Technique: Paired axial CT (left) and PSMA PET (right), 18F-PSMA tracer. slice position z = -304 mm.
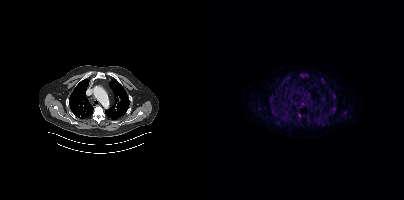
Findings: Coordinates are pixels of the whole 404×200 image, on the PET (right) panel. (showing 8 of 11 foci) PSMA-avid tumor lesion bounding boxes (x0, y0)-(x1, y1): (301, 73)-(307, 77) | (328, 111)-(333, 115) | (343, 112)-(346, 116) | (321, 79)-(325, 83) | (275, 113)-(279, 116) | (270, 102)-(273, 106). Small PSMA-avid foci (2 to 4 PET voxels across) near (center x, center y): (299, 115) | (334, 106).